- Left: CT. Right: PSMA PET, same axial level, 18F-PSMA tracer
- slice 169 of 417
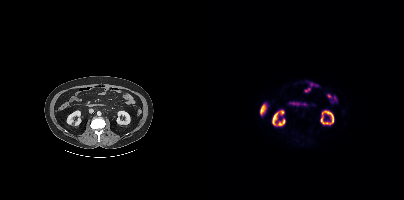
Findings: This slice has no annotated PSMA-avid lesion.